modality: PSMA PET/CT | tracer: [18F]PSMA-1007 | view: axial | PET matrix: 200×200
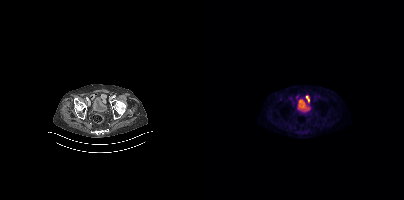
This slice has no annotated PSMA-avid lesion.